Left: CT. Right: PSMA PET, same axial level, 18F tracer. Slice 121 of 448.
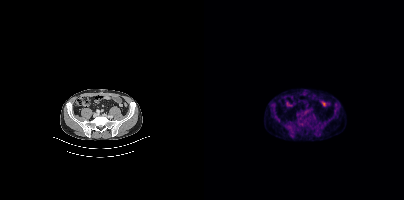
This slice has no annotated PSMA-avid lesion.